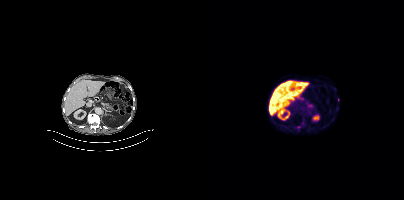
- Left: CT. Right: PSMA PET, same axial level, [18F]PSMA-1007 tracer
- slice 187 of 375
Findings: Coordinates are pixels of the whole 404×200 image, on the PET (right) panel. (showing 1 of 2 foci) Small PSMA-avid focus (2 to 4 PET voxels across) near (center x, center y): (338, 99).